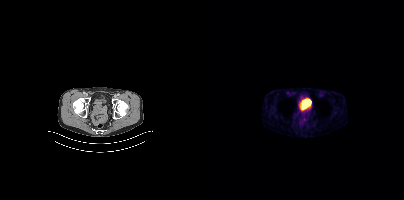
Left: CT. Right: PSMA PET, same axial level, [18F]PSMA-1007 tracer. PET matrix 200×200, 4.1 mm in-plane voxel size. No PSMA-avid tumor lesions on this slice.